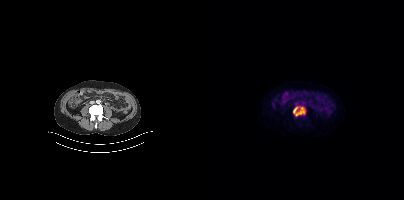
Coordinates are pixels of the whole 404×200 image, on the PET (right) panel. PSMA-avid tumor lesion bounding boxes:
| # | x0 | y0 | x1 | y1 |
|---|---|---|---|---|
| 1 | 293 | 106 | 305 | 116 |
Paired axial CT (left) and PSMA PET (right), 18F tracer. Slice position z = -791 mm. PET matrix 200×200, 4.1 mm in-plane voxel size.